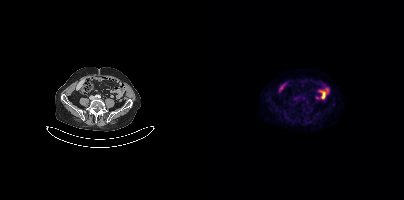
Negative for PSMA-avid disease on this slice.